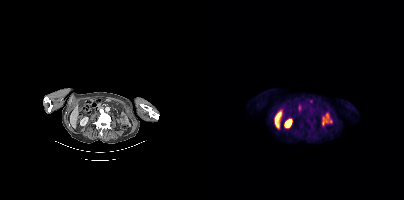
{"modality":"PSMA PET/CT","view":"axial","tracer":"18F","image_size":[404,200],"boxes_on":"pet_panel","coord_format":"x0,y0,x1,y1","psma_avid_lesions":false}